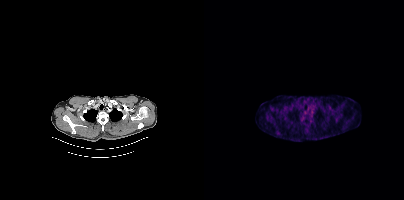
{"modality":"PSMA PET/CT","view":"axial","tracer":"18F","image_size":[404,200],"boxes_on":"pet_panel","coord_format":"x0,y0,x1,y1","psma_avid_lesions":false}